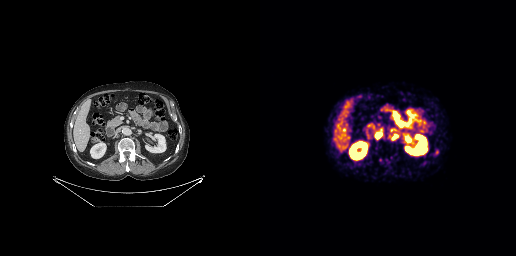
Two-panel axial: CT | PSMA PET, 68Ga tracer. Acquired on GE Discovery 690. PET matrix 256×256, 2.7 mm in-plane voxel size. Coordinates are pixels of the whole 516×256 image, on the PET (right) panel. (showing 4 of 5 foci) PSMA-avid tumor lesion bounding boxes (x0, y0)-(x1, y1): (389, 133)-(397, 140) / (376, 133)-(381, 138) / (390, 129)-(394, 132). Small PSMA-avid focus (2 to 4 PET voxels across) near (center x, center y): (381, 129).